- Left: CT. Right: PSMA PET, same axial level, 18F tracer
- acquired on Siemens Biograph mCT Flow 20
- slice position z = 224 mm
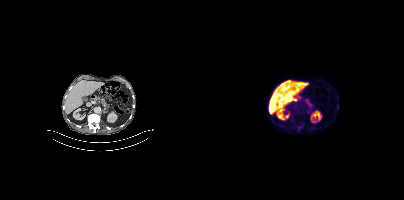
Findings: Only PSMA-avid lesion pieces thinner than 2 PET voxels on this slice (not listed).